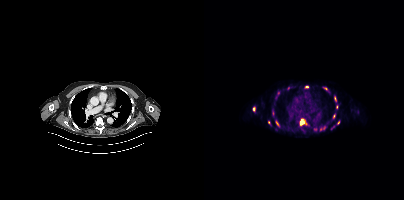
{"modality":"PSMA PET/CT","view":"axial","tracer":"[18F]PSMA-1007","image_size":[404,200],"boxes_on":"pet_panel","coord_format":"x0,y0,x1,y1","partial":true,"lesion_bboxes":[[300,119,306,125],[334,96,336,101],[276,121,278,125]],"small_foci_centers":[[306,87],[334,116],[338,122],[325,88],[336,106],[324,128],[288,88],[253,109],[320,129],[315,129]]}